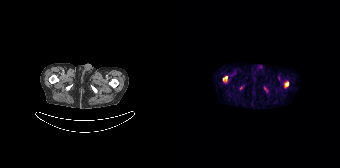
Coordinates are pixels of the whole 340×168 image, on the PET (right) panel. PSMA-avid tumor lesion bounding boxes (x0, y0)-(x1, y1): (223, 76)-(227, 81); (285, 82)-(288, 86). Small PSMA-avid focus (2 to 4 PET voxels across) near (center x, center y): (264, 88).